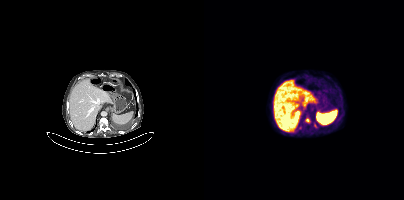
Paired axial CT (left) and PSMA PET (right), [18F]PSMA-1007 tracer. Slice position z = -1184 mm. Coordinates are pixels of the whole 404×200 image, on the PET (right) panel. (showing 2 of 3 foci) PSMA-avid tumor lesion bounding box (x0,y0,x1,y1): [305,118,310,122]. Small PSMA-avid focus (2 to 4 PET voxels across) near (center x, center y): (300, 128).